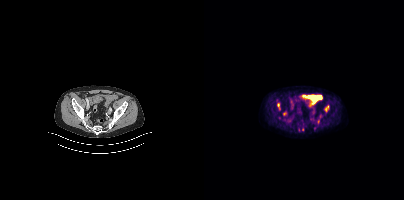
Coordinates are pixels of the whole 404×200 image, on the PET (right) panel. PSMA-avid tumor lesion bounding box (x0, y0)-(x1, y1): (325, 105)-(329, 111). Small PSMA-avid focus (2 to 4 PET voxels across) near (center x, center y): (278, 104).
modality: PSMA PET/CT | tracer: 18F-PSMA | view: axial | PET matrix: 200×200